Technique: Two-panel axial: CT | PSMA PET, 18F-PSMA tracer. slice 173 of 409.
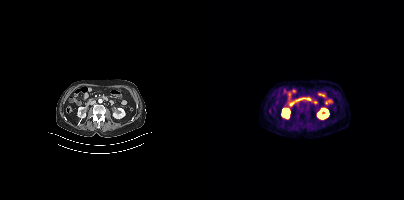
Findings: This slice has no annotated PSMA-avid lesion.